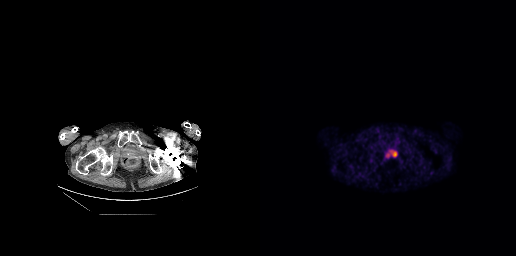
Technique: Two-panel axial: CT | PSMA PET, 18F tracer.
Findings: Coordinates are pixels of the whole 516×256 image, on the PET (right) panel. PSMA-avid tumor lesion bounding box (x0, y0)-(x1, y1): (386, 150)-(397, 157).